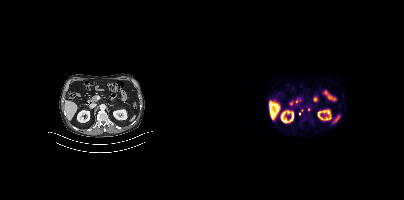
{"modality":"PSMA PET/CT","view":"axial","tracer":"[18F]PSMA-1007","image_size":[404,200],"boxes_on":"pet_panel","coord_format":"x0,y0,x1,y1","lesion_bboxes":[],"small_foci_centers":[[308,109],[301,110],[299,113]]}